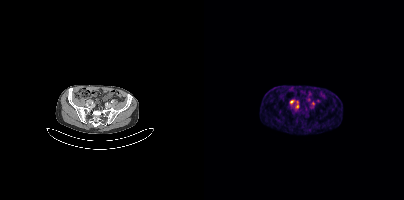
Paired axial CT (left) and PSMA PET (right), [68Ga]Ga-PSMA-11 tracer. Acquired on Siemens Biograph mCT Flow 20. Slice position z = -801 mm. Coordinates are pixels of the whole 404×200 image, on the PET (right) panel. PSMA-avid tumor lesion bounding boxes (x0,y0,x1,y1): [295,104,298,108] [290,100,294,103]. Small PSMA-avid focus (2 to 4 PET voxels across) near (center x, center y): (312, 103).